Two-panel axial: CT | PSMA PET, 18F tracer. Acquired on Siemens Biograph mCT Flow 20. Slice position z = -994 mm. PET matrix 200×200, 4.1 mm in-plane voxel size.
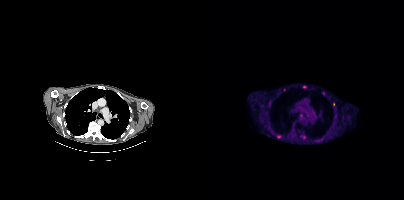
Coordinates are pixels of the whole 404×200 image, on the PET (right) panel. (showing 7 of 8 foci) PSMA-avid tumor lesion bounding box (x0, y0)-(x1, y1): (303, 135)-(305, 139). Small PSMA-avid foci (2 to 4 PET voxels across) near (center x, center y): (304, 87); (324, 93); (279, 136); (333, 104); (322, 139); (284, 89).